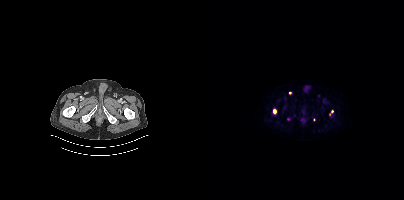
Left: CT. Right: PSMA PET, same axial level, 18F-PSMA tracer. PET matrix 200×200, 4.1 mm in-plane voxel size.
Coordinates are pixels of the whole 404×200 image, on the PET (right) panel. PSMA-avid tumor lesion bounding boxes:
| # | x0 | y0 | x1 | y1 |
|---|---|---|---|---|
| 1 | 273 | 109 | 276 | 114 |
| 2 | 329 | 110 | 333 | 115 |
Small PSMA-avid foci (2 to 4 PET voxels across) near (center x, center y): (290, 93); (314, 119).